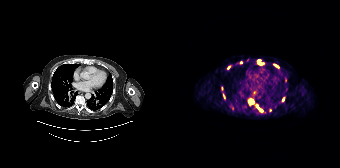
Coordinates are pixels of the whole 340×168 image, on the PET (right) panel. (showing 8 of 11 foci) PSMA-avid tumor lesion bounding boxes (x0, y0)-(x1, y1): (249, 99)-(253, 104) | (258, 59)-(263, 64) | (256, 105)-(262, 111) | (274, 64)-(278, 67). Small PSMA-avid foci (2 to 4 PET voxels across) near (center x, center y): (228, 67) | (224, 96) | (241, 62) | (283, 99). Left: CT. Right: PSMA PET, same axial level, 68Ga tracer. PET matrix 168×168, 4.1 mm in-plane voxel size.